An anonymization step blacked out a rectangle over the head in this scan.
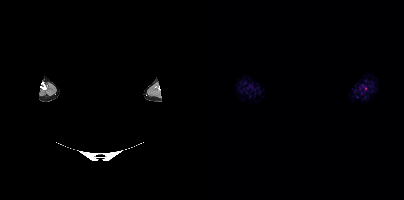
No tumor lesions annotated on this slice.